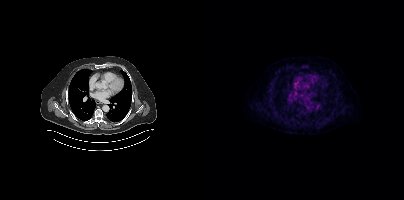
- Two-panel axial: CT | PSMA PET, 18F-PSMA tracer
- slice 302 of 435
Findings: Negative for PSMA-avid disease on this slice.